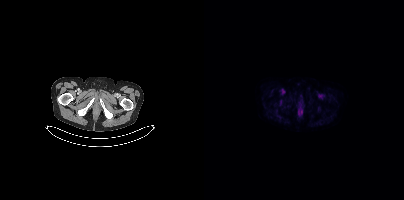
Paired axial CT (left) and PSMA PET (right), [18F]PSMA-1007 tracer. Acquired on Siemens Biograph mCT Flow 20. Negative for PSMA-avid disease on this slice.